Left: CT. Right: PSMA PET, same axial level, 18F tracer. Slice position z = -550 mm.
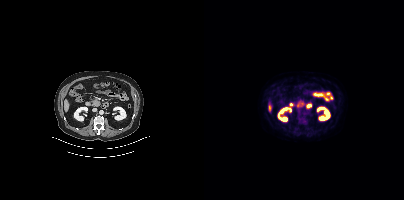
No PSMA-avid tumor lesions on this slice.